- the head region is masked for de-identification
- Paired axial CT (left) and PSMA PET (right), 18F tracer
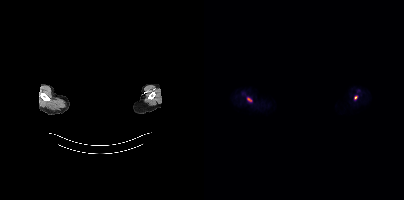
Findings: Coordinates are pixels of the whole 404×200 image, on the PET (right) panel. Small PSMA-avid foci (2 to 4 PET voxels across) near (center x, center y): (249, 99) / (355, 97).